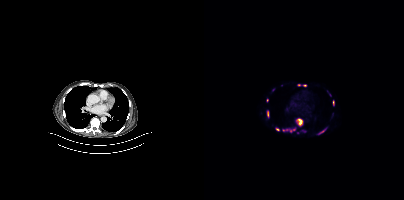
Coordinates are pixels of the whole 404×200 image, on the PET (right) panel. (showing 10 of 12 foci) PSMA-avid tumor lesion bounding boxes (x0, y0)-(x1, y1): (296, 118)-(302, 126) | (282, 128)-(295, 132) | (318, 128)-(326, 134) | (267, 110)-(269, 116) | (333, 100)-(334, 105). Small PSMA-avid foci (2 to 4 PET voxels across) near (center x, center y): (277, 129) | (304, 85) | (299, 84) | (267, 100) | (297, 132).